Left: CT. Right: PSMA PET, same axial level, 18F-PSMA tracer. Acquired on Siemens Biograph mCT Flow 20. Slice 46 of 433. PET matrix 200×200, 4.1 mm in-plane voxel size.
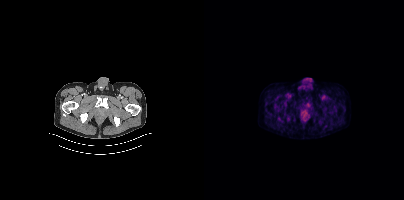
Only PSMA-avid lesion pieces thinner than 2 PET voxels on this slice (not listed).